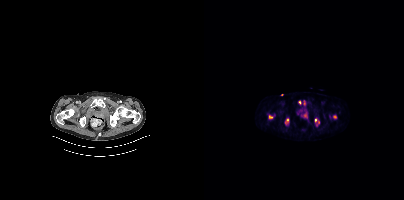
Left: CT. Right: PSMA PET, same axial level, 18F-PSMA tracer. Acquired on Siemens Biograph mCT Flow 20. PET matrix 200×200, 4.1 mm in-plane voxel size. Coordinates are pixels of the whole 404×200 image, on the PET (right) panel. (showing 5 of 7 foci) Small PSMA-avid foci (2 to 4 PET voxels across) near (center x, center y): (316, 120) / (287, 120) / (270, 116) / (299, 102) / (334, 116).